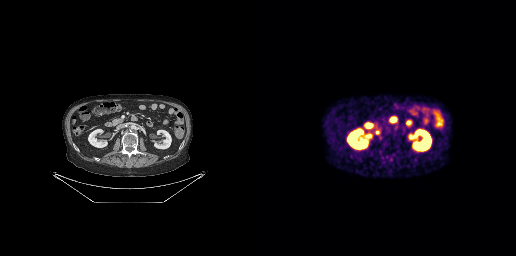
Coordinates are pixels of the whole 516×256 image, on the PET (right) panel. Small PSMA-avid focus (2 to 4 PET voxels across) near (center x, center y): (377, 131).